Privacy masking over the head, with the pixels inside a rectangle set to black.
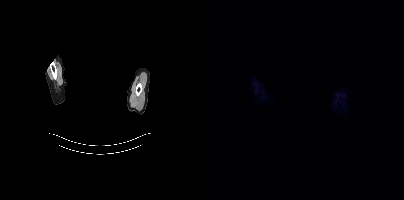
No PSMA-avid tumor lesions on this slice.